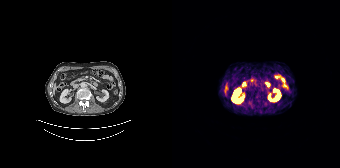
Findings: No PSMA-avid tumor lesions on this slice.
Technique: Paired axial CT (left) and PSMA PET (right), [68Ga]Ga-PSMA-11 tracer. PET matrix 168×168, 4.1 mm in-plane voxel size.